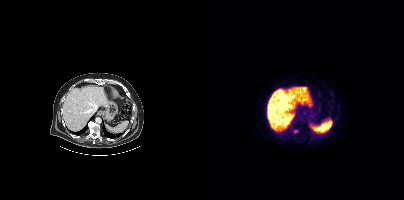
Coordinates are pixels of the whole 404×200 image, on the PET (right) panel. Small PSMA-avid focus (2 to 4 PET voxels across) near (center x, center y): (295, 131). Paired axial CT (left) and PSMA PET (right), 18F tracer. Acquired on Siemens Biograph mCT Flow 20. PET matrix 200×200, 4.1 mm in-plane voxel size.